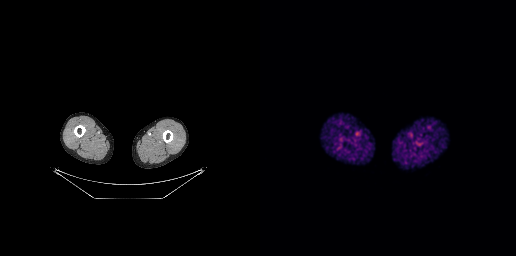
No tumor lesions annotated on this slice. Paired axial CT (left) and PSMA PET (right), 68Ga tracer. Slice position z = -1008 mm. PET matrix 256×256, 2.7 mm in-plane voxel size.